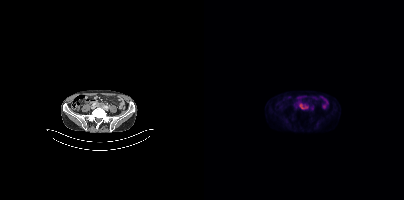
modality: PSMA PET/CT | tracer: 18F | view: axial
Coordinates are pixels of the whole 404×200 image, on the PET (right) panel. PSMA-avid tumor lesion bounding box (x1, y1, x2, y2): x1=299 y1=103 x2=308 y2=109.